Two-panel axial: CT | PSMA PET, 18F tracer. Acquired on Siemens Biograph mCT Flow 20. PET matrix 200×200, 4.1 mm in-plane voxel size. The face region was removed for patient privacy by blanking a rectangle over the head.
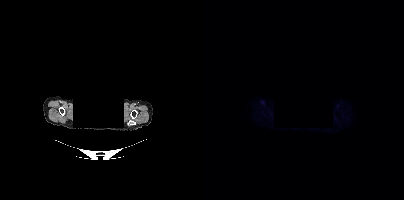
No tumor lesions annotated on this slice.